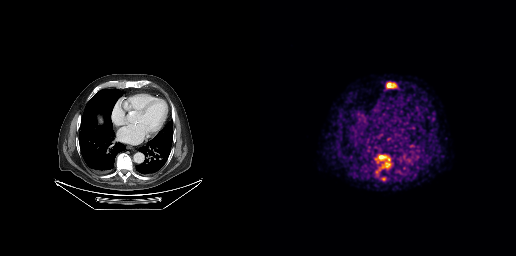
Findings: Coordinates are pixels of the whole 516×256 image, on the PET (right) panel. PSMA-avid tumor lesion bounding boxes (x0,y0,x1,y1): [375,155,390,168], [387,82,396,87]. Small PSMA-avid foci (2 to 4 PET voxels across) near (center x, center y): (383, 179), (376, 171).
Technique: Two-panel axial: CT | PSMA PET, 68Ga tracer. acquired on GE Discovery 690. slice 176 of 263. PET matrix 256×256, 2.7 mm in-plane voxel size.